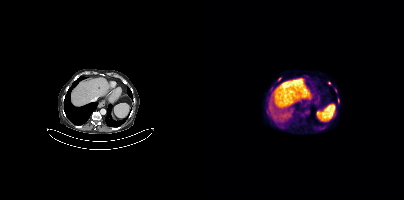
Paired axial CT (left) and PSMA PET (right), 18F tracer. PET matrix 200×200, 4.1 mm in-plane voxel size. Coordinates are pixels of the whole 404×200 image, on the PET (right) panel. (showing 4 of 6 foci) PSMA-avid tumor lesion bounding box (x0, y0)-(x1, y1): (338, 98)-(339, 102). Small PSMA-avid foci (2 to 4 PET voxels across) near (center x, center y): (329, 83) | (279, 79) | (275, 122).